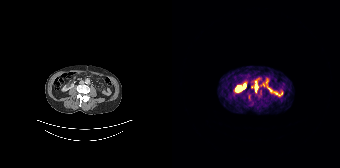
Coordinates are pixels of the whole 340×168 image, on the PET (right) panel. Small PSMA-avid focus (2 to 4 PET voxels across) near (center x, center y): (256, 87).